Technique: Left: CT. Right: PSMA PET, same axial level, 18F-PSMA tracer. PET matrix 200×200, 4.1 mm in-plane voxel size.
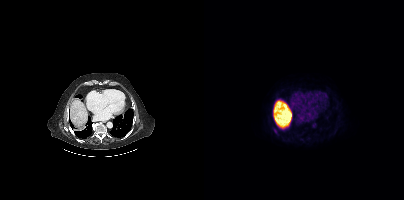
Findings: Only PSMA-avid lesion pieces thinner than 2 PET voxels on this slice (not listed).